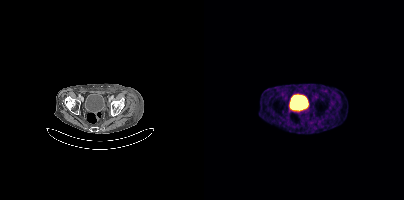
{"modality":"PSMA PET/CT","view":"axial","tracer":"[68Ga]Ga-PSMA-11","image_size":[404,200],"boxes_on":"pet_panel","coord_format":"x0,y0,x1,y1","partial":true,"lesion_bboxes":[]}